Left: CT. Right: PSMA PET, same axial level, [18F]PSMA-1007 tracer. An anonymization step blacked out a rectangle over the head in this scan.
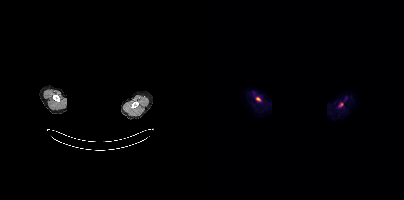
Coordinates are pixels of the whole 404×200 image, on the PET (right) panel. PSMA-avid tumor lesion bounding boxes:
| # | x0 | y0 | x1 | y1 |
|---|---|---|---|---|
| 1 | 256 | 98 | 260 | 100 |